- Paired axial CT (left) and PSMA PET (right), 68Ga tracer
- acquired on Siemens Biograph 64-4R TruePoint
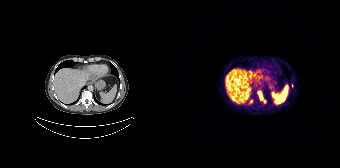
Findings: Coordinates are pixels of the whole 340×168 image, on the PET (right) panel. (showing 2 of 3 foci) PSMA-avid tumor lesion bounding box (x1, y1, x2, y2): x1=258 y1=92 x2=265 y2=102. Small PSMA-avid focus (2 to 4 PET voxels across) near (center x, center y): (251, 101).